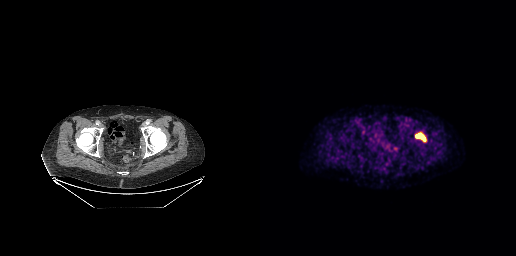
Coordinates are pixels of the whole 516×256 image, on the PET (right) panel. PSMA-avid tumor lesion bounding box (x1, y1, x2, y2): x1=415 y1=132 x2=426 y2=141.